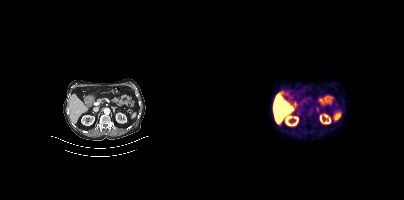
Negative for PSMA-avid disease on this slice.